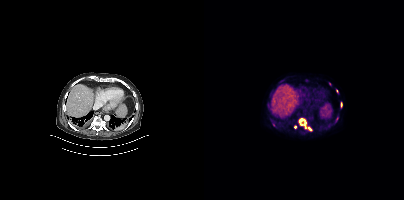
{"modality":"PSMA PET/CT","view":"axial","tracer":"18F","image_size":[404,200],"boxes_on":"pet_panel","coord_format":"x0,y0,x1,y1","partial":true,"lesion_bboxes":[[298,117,312,131],[341,102,342,107]],"small_foci_centers":[[295,126],[336,91]]}